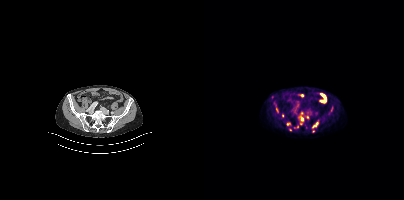
Coordinates are pixels of the whole 404×200 image, on the PET (right) panel. (showing 7 of 12 foci) PSMA-avid tumor lesion bounding boxes (x0,y0,x1,y1): [312,122,318,127]; [301,116,303,121]; [325,99,326,103]; [331,107,332,111]. Small PSMA-avid foci (2 to 4 PET voxels across) near (center x, center y): (290, 129); (276, 109); (307, 116).